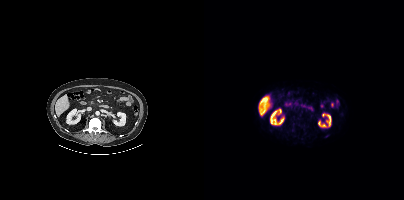
{"modality":"PSMA PET/CT","view":"axial","tracer":"[18F]PSMA-1007","image_size":[404,200],"boxes_on":"pet_panel","coord_format":"x0,y0,x1,y1","psma_avid_lesions":false}